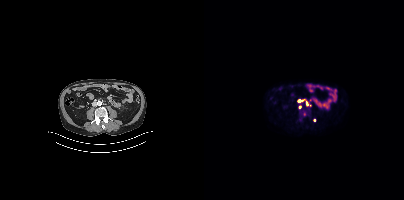
Technique: Left: CT. Right: PSMA PET, same axial level, [18F]PSMA-1007 tracer. PET matrix 200×200, 4.1 mm in-plane voxel size.
Findings: Coordinates are pixels of the whole 404×200 image, on the PET (right) panel. (showing 4 of 7 foci) Small PSMA-avid foci (2 to 4 PET voxels across) near (center x, center y): (304, 113); (299, 100); (307, 104); (299, 106).